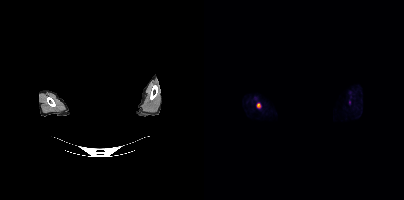
Coordinates are pixels of the whole 404×200 image, on the PET (right) panel. PSMA-avid tumor lesion bounding box (x0,y0,x1,y1): [256,102,261,108]. Paired axial CT (left) and PSMA PET (right), 18F tracer. Slice 428 of 466. PET matrix 200×200, 4.1 mm in-plane voxel size. A rectangular block over the head has been blanked out for de-identification.